Left: CT. Right: PSMA PET, same axial level, 18F-PSMA tracer.
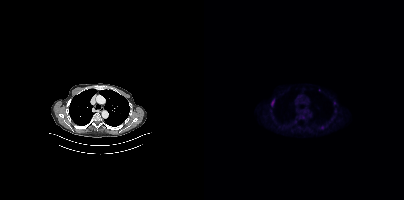
Coordinates are pixels of the whole 404×200 image, on the PET (right) panel. Small PSMA-avid focus (2 to 4 PET voxels across) near (center x, center y): (273, 100).